modality: PSMA PET/CT | tracer: 18F-PSMA | view: axial | de-identification: head region blanked (face removed)
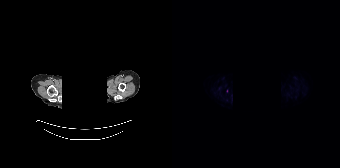
Only PSMA-avid lesion pieces thinner than 2 PET voxels on this slice (not listed).